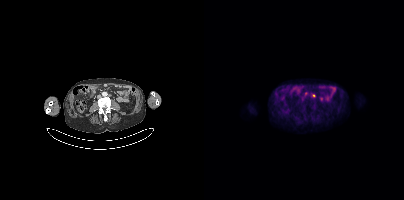
Two-panel axial: CT | PSMA PET, [18F]PSMA-1007 tracer. Acquired on Siemens Biograph mCT Flow 20. Slice position z = -1363 mm. PET matrix 200×200, 4.1 mm in-plane voxel size. Coordinates are pixels of the whole 404×200 image, on the PET (right) panel. Small PSMA-avid foci (2 to 4 PET voxels across) near (center x, center y): (313, 95) | (305, 93).